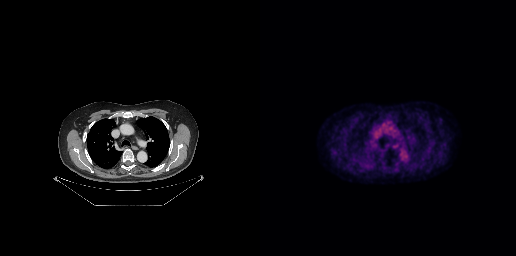
This slice has no annotated PSMA-avid lesion.